- Paired axial CT (left) and PSMA PET (right), 68Ga-PSMA tracer
- PET matrix 168×168, 4.1 mm in-plane voxel size
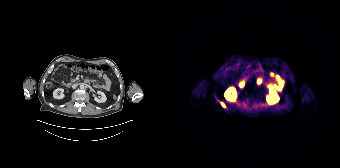
Findings: Coordinates are pixels of the whole 340×168 image, on the PET (right) panel. PSMA-avid tumor lesion bounding box (x1, y1, x2, y2): x1=221 y1=102 x2=225 y2=107.